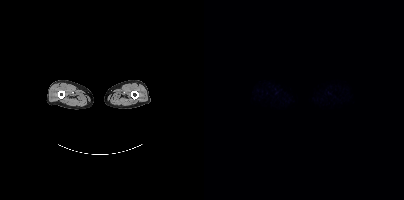
{"modality":"PSMA PET/CT","view":"axial","tracer":"[18F]PSMA-1007","image_size":[404,200],"boxes_on":"pet_panel","coord_format":"x0,y0,x1,y1","psma_avid_lesions":false}